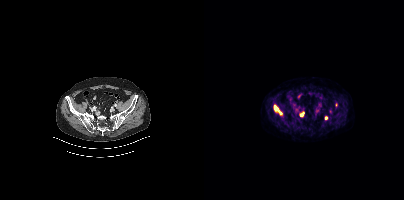
{"modality":"PSMA PET/CT","view":"axial","tracer":"18F","image_size":[404,200],"boxes_on":"pet_panel","coord_format":"x0,y0,x1,y1","partial":true,"lesion_bboxes":[[300,112,303,116]],"small_foci_centers":[[275,107],[326,118],[280,113]]}